- Paired axial CT (left) and PSMA PET (right), 68Ga-PSMA tracer
- PET matrix 168×168, 4.1 mm in-plane voxel size
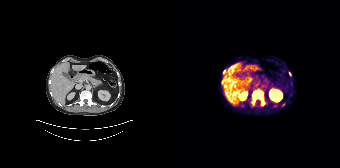
Findings: Coordinates are pixels of the whole 340×168 image, on the PET (right) panel. PSMA-avid tumor lesion bounding boxes (x1, y1, x2, y2): x1=252 y1=89 x2=264 y2=105 / x1=221 y1=80 x2=223 y2=84. Small PSMA-avid foci (2 to 4 PET voxels across) near (center x, center y): (223, 71) / (289, 73) / (283, 104).